Technique: Two-panel axial: CT | PSMA PET, 18F-PSMA tracer. slice 39 of 263.
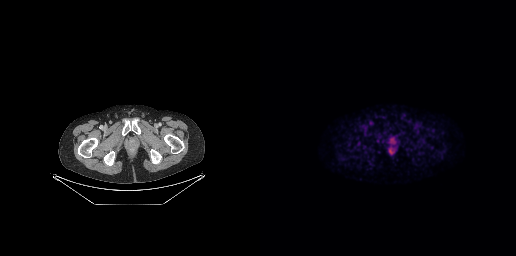
Findings: No PSMA-avid tumor lesions on this slice.